Two-panel axial: CT | PSMA PET, [18F]PSMA-1007 tracer. Acquired on Siemens Biograph mCT Flow 20. Slice position z = -1058 mm. PET matrix 200×200, 4.1 mm in-plane voxel size.
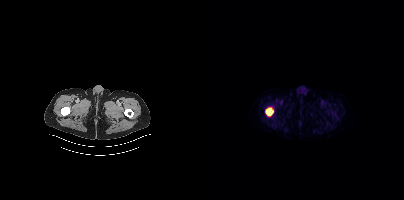
Coordinates are pixels of the whole 404×200 image, on the PET (right) panel. PSMA-avid tumor lesion bounding box (x0, y0)-(x1, y1): (266, 108)-(273, 115).